Paired axial CT (left) and PSMA PET (right), 18F-PSMA tracer. PET matrix 200×200, 4.1 mm in-plane voxel size.
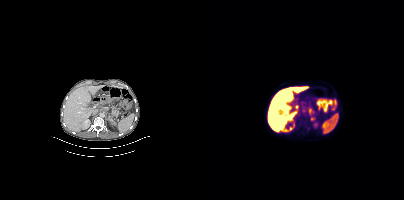
Coordinates are pixels of the whole 404×200 image, on the PET (right) panel. PSMA-avid tumor lesion bounding boxes:
| # | x0 | y0 | x1 | y1 |
|---|---|---|---|---|
| 1 | 308 | 109 | 311 | 114 |
Small PSMA-avid foci (2 to 4 PET voxels across) near (center x, center y): (312, 119); (305, 110).